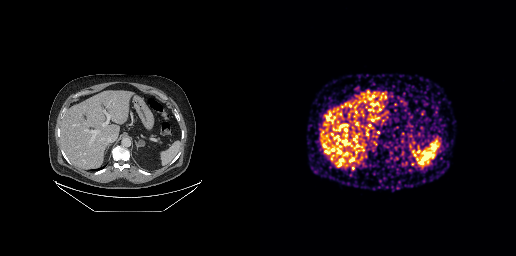
No PSMA-avid tumor lesions on this slice. Paired axial CT (left) and PSMA PET (right), 68Ga tracer. Slice 190 of 299.